Part of this slice was blanked for de-identification. Paired axial CT (left) and PSMA PET (right), 18F tracer. Acquired on GE Discovery 690. Slice 230 of 263.
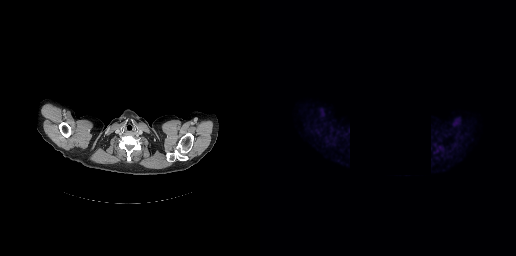
This slice has no annotated PSMA-avid lesion.